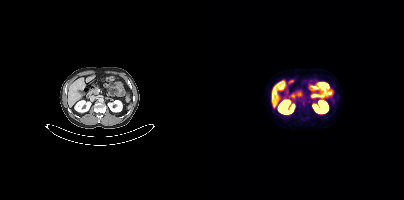
Findings: No PSMA-avid tumor lesions on this slice.
- Paired axial CT (left) and PSMA PET (right), 18F tracer
- acquired on Siemens Biograph mCT Flow 20
- slice 188 of 393
- PET matrix 200×200, 4.1 mm in-plane voxel size